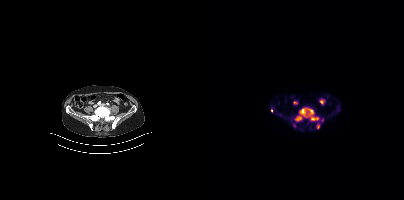
Findings: Coordinates are pixels of the whole 404×200 image, on the PET (right) panel. PSMA-avid tumor lesion bounding boxes (x0,y0,x1,y1): [292,109,319,128], [316,124,319,128]. Small PSMA-avid foci (2 to 4 PET voxels across) near (center x, center y): (271, 110), (322, 120).
Technique: Paired axial CT (left) and PSMA PET (right), 18F tracer. acquired on Siemens Biograph mCT Flow 20.